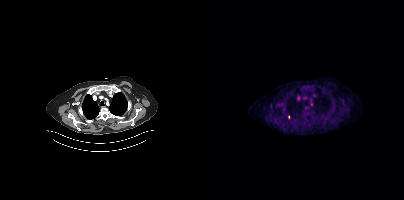
Left: CT. Right: PSMA PET, same axial level, 18F-PSMA tracer. Acquired on Siemens Biograph mCT Flow 20. Slice position z = 1332 mm. Coordinates are pixels of the whole 404×200 image, on the PET (right) panel. Small PSMA-avid focus (2 to 4 PET voxels across) near (center x, center y): (288, 117).